Left: CT. Right: PSMA PET, same axial level, 18F tracer. PET matrix 256×256, 2.7 mm in-plane voxel size.
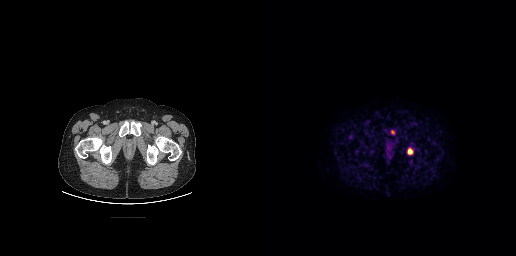
Coordinates are pixels of the whole 516×256 image, on the PET (right) panel. PSMA-avid tumor lesion bounding box (x0,y0,x1,y1): [408,149,412,154]. Small PSMA-avid focus (2 to 4 PET voxels across) near (center x, center y): (392, 132).